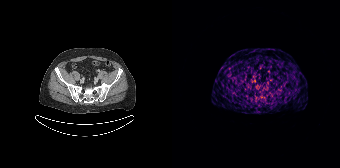
Paired axial CT (left) and PSMA PET (right), 68Ga tracer. Acquired on Siemens Biograph 64-4R TruePoint. PET matrix 168×168, 4.1 mm in-plane voxel size. This slice has no annotated PSMA-avid lesion.